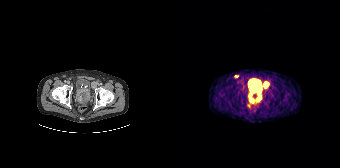
Two-panel axial: CT | PSMA PET, [68Ga]Ga-PSMA-11 tracer. Slice 41 of 195.
Coordinates are pixels of the whole 340×168 image, on the PET (right) panel. PSMA-avid tumor lesion bounding boxes:
| # | x0 | y0 | x1 | y1 |
|---|---|---|---|---|
| 1 | 249 | 90 | 261 | 101 |
| 2 | 264 | 82 | 268 | 87 |
Small PSMA-avid foci (2 to 4 PET voxels across) near (center x, center y): (236, 76); (248, 105).